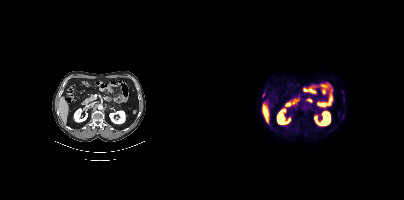
Coordinates are pixels of the whole 404×200 image, on the PET (right) panel. Small PSMA-avid foci (2 to 4 PET voxels across) near (center x, center y): (263, 95) / (342, 91).